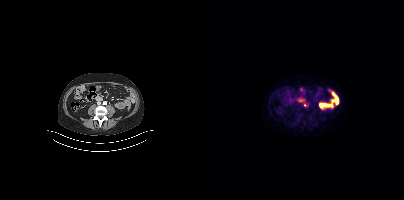
{"image_size":[404,200],"boxes_on":"pet_panel","coord_format":"x0,y0,x1,y1","lesion_bboxes":[],"small_foci_centers":[[304,105]],"modality":"PSMA PET/CT","view":"axial","tracer":"[18F]PSMA-1007"}